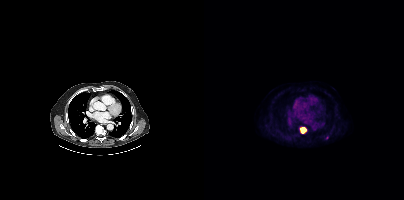
{"modality":"PSMA PET/CT","view":"axial","tracer":"18F-PSMA","image_size":[404,200],"boxes_on":"pet_panel","coord_format":"x0,y0,x1,y1","lesion_bboxes":[[300,127,306,133]],"small_foci_centers":[[327,137]]}